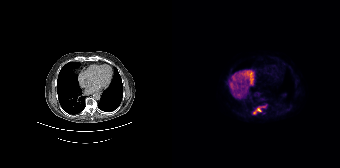
Coordinates are pixels of the whole 340×168 image, on the PET (right) panel. PSMA-avid tumor lesion bounding box (x1, y1, x2, y2): x1=253 y1=105 x2=266 y2=114.